Technique: Left: CT. Right: PSMA PET, same axial level, [68Ga]Ga-PSMA-11 tracer. acquired on GE Discovery 690. PET matrix 256×256, 2.7 mm in-plane voxel size.
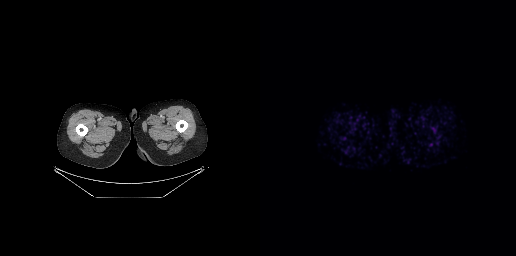
Findings: No tumor lesions annotated on this slice.